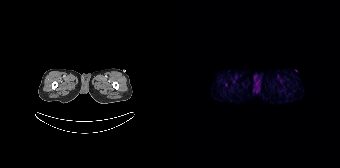
{"modality":"PSMA PET/CT","view":"axial","tracer":"68Ga","image_size":[340,168],"boxes_on":"pet_panel","coord_format":"x0,y0,x1,y1","lesion_bboxes":[],"small_foci_centers":[[226,84]]}